- Paired axial CT (left) and PSMA PET (right), [18F]PSMA-1007 tracer
- acquired on Siemens Biograph 64-4R TruePoint
- PET matrix 168×168, 4.1 mm in-plane voxel size
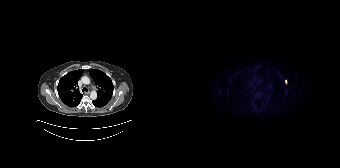
Findings: Coordinates are pixels of the whole 340×168 image, on the PET (right) panel. PSMA-avid tumor lesion bounding box (x0,y0,x1,y1): [285,80,287,84].